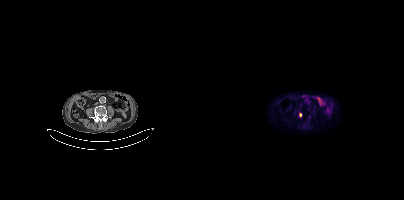
Findings: Coordinates are pixels of the whole 404×200 image, on the PET (right) panel. Small PSMA-avid foci (2 to 4 PET voxels across) near (center x, center y): (300, 114); (308, 109).
Technique: Left: CT. Right: PSMA PET, same axial level, 18F-PSMA tracer. acquired on Siemens Biograph mCT Flow 20. PET matrix 200×200, 4.1 mm in-plane voxel size.